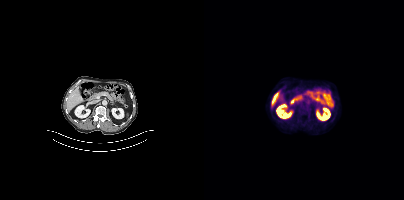
No PSMA-avid tumor lesions on this slice.